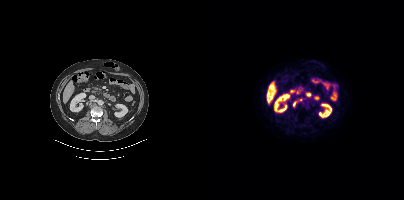
{"modality":"PSMA PET/CT","view":"axial","tracer":"[18F]PSMA-1007","image_size":[404,200],"boxes_on":"pet_panel","coord_format":"x0,y0,x1,y1","partial":true,"lesion_bboxes":[[298,98,302,101]],"small_foci_centers":[[294,104]]}